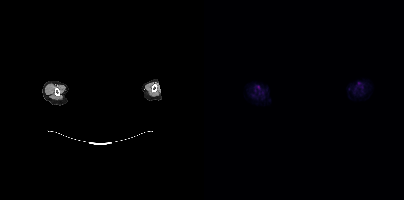
Two-panel axial: CT | PSMA PET, [18F]PSMA-1007 tracer. A rectangle over the head was blacked out to remove identifiable facial features. No PSMA-avid tumor lesions on this slice.